Left: CT. Right: PSMA PET, same axial level, 18F tracer.
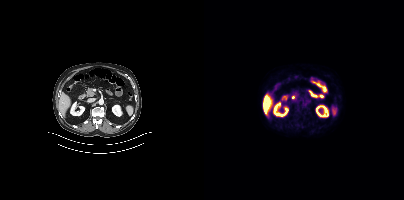
No PSMA-avid tumor lesions on this slice.